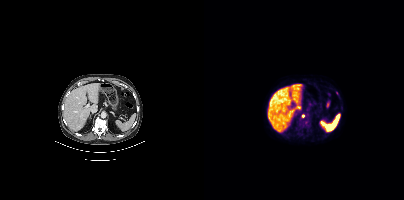
{"image_size":[404,200],"boxes_on":"pet_panel","coord_format":"x0,y0,x1,y1","lesion_bboxes":[],"small_foci_centers":[[303,115]],"modality":"PSMA PET/CT","view":"axial","tracer":"[18F]PSMA-1007"}